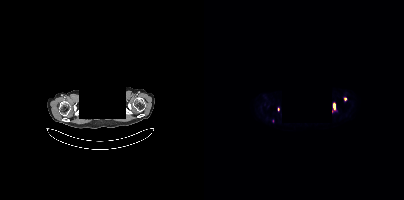
{"modality":"PSMA PET/CT","view":"axial","tracer":"[18F]PSMA-1007","image_size":[404,200],"boxes_on":"pet_panel","coord_format":"x0,y0,x1,y1","redaction":"rectangular block over head set to black","partial":true,"lesion_bboxes":[[333,103,335,108]],"small_foci_centers":[[345,99]]}